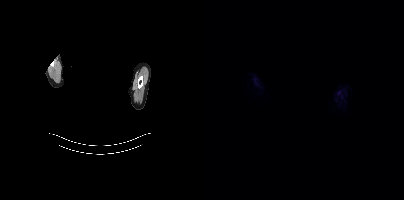
{"modality":"PSMA PET/CT","view":"axial","tracer":"[18F]PSMA-1007","image_size":[404,200],"boxes_on":"pet_panel","coord_format":"x0,y0,x1,y1","redaction":"privacy mask over head","psma_avid_lesions":false}